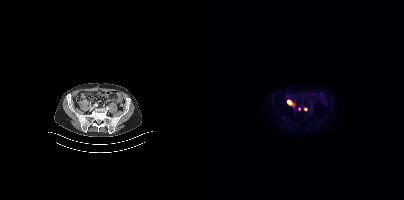
{"modality":"PSMA PET/CT","view":"axial","tracer":"18F","image_size":[404,200],"boxes_on":"pet_panel","coord_format":"x0,y0,x1,y1","lesion_bboxes":[[287,100,294,106]],"small_foci_centers":[[305,109],[299,109]]}